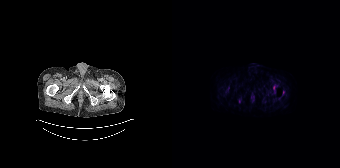
modality: PSMA PET/CT | tracer: 18F | view: axial
Coordinates are pixels of the whole 340×168 image, on the PET (right) panel. (showing 2 of 3 foci) PSMA-avid tumor lesion bounding box (x0,y0,x1,y1): [273,85,275,90]. Small PSMA-avid focus (2 to 4 PET voxels across) near (center x, center y): (239, 100).